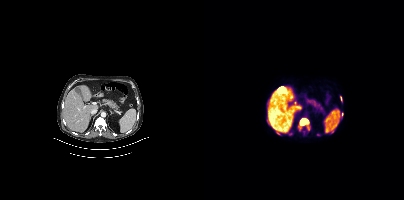
Paired axial CT (left) and PSMA PET (right), [18F]PSMA-1007 tracer. Acquired on Siemens Biograph mCT Flow 20. Coordinates are pixels of the whole 404×200 image, on the PET (right) panel. (showing 1 of 3 foci) PSMA-avid tumor lesion bounding box (x1, y1, x2, y2): x1=300 y1=118 x2=309 y2=129.